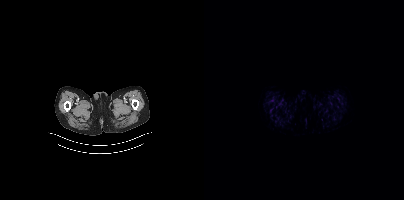
Technique: Paired axial CT (left) and PSMA PET (right), [18F]PSMA-1007 tracer. PET matrix 200×200, 4.1 mm in-plane voxel size.
Findings: No PSMA-avid tumor lesions on this slice.